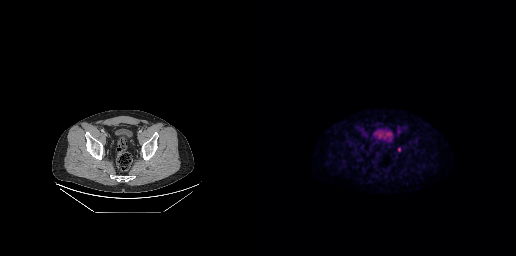
Coordinates are pixels of the whole 516×256 image, on the PET (right) panel. Small PSMA-avid focus (2 to 4 PET voxels across) near (center x, center y): (399, 149).